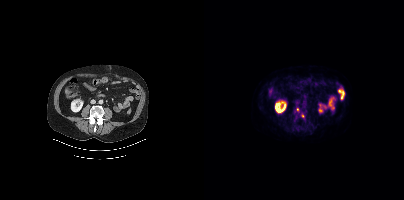
Coordinates are pixels of the whole 404×200 image, on the PET (right) panel. Small PSMA-avid foci (2 to 4 PET voxels across) near (center x, center y): (297, 109) | (302, 116). Paired axial CT (left) and PSMA PET (right), [18F]PSMA-1007 tracer. Slice position z = -664 mm. PET matrix 200×200, 4.1 mm in-plane voxel size.